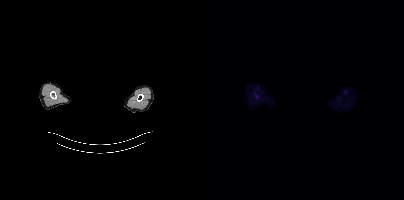
{"modality":"PSMA PET/CT","view":"axial","tracer":"[18F]PSMA-1007","image_size":[404,200],"boxes_on":"pet_panel","coord_format":"x0,y0,x1,y1","psma_avid_lesions":false,"redaction":"privacy mask over head"}